Left: CT. Right: PSMA PET, same axial level, [18F]PSMA-1007 tracer. Acquired on Siemens Biograph mCT Flow 20. Slice position z = -1596 mm. PET matrix 200×200, 4.1 mm in-plane voxel size.
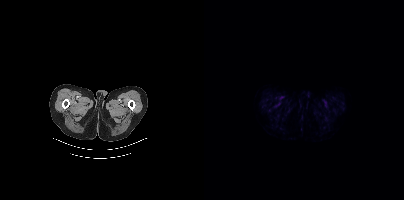
This slice has no annotated PSMA-avid lesion.